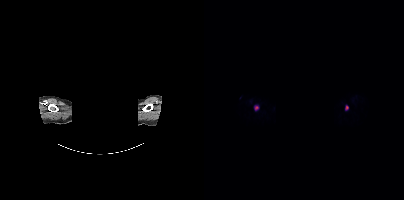
{"modality":"PSMA PET/CT","view":"axial","tracer":"[18F]PSMA-1007","image_size":[404,200],"boxes_on":"pet_panel","coord_format":"x0,y0,x1,y1","de-identification":"head region blanked (face removed)","lesion_bboxes":[[254,105,258,110],[345,105,348,110]]}